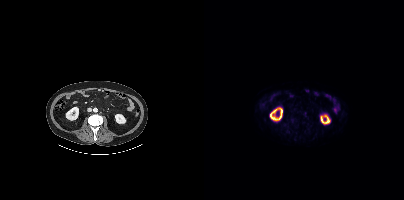
Negative for PSMA-avid disease on this slice.